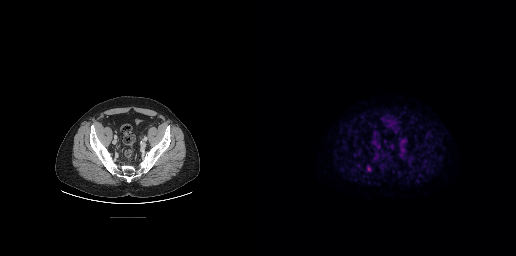
Technique: Left: CT. Right: PSMA PET, same axial level, [18F]PSMA-1007 tracer. slice 65 of 263. PET matrix 256×256, 2.7 mm in-plane voxel size.
Findings: Coordinates are pixels of the whole 516×256 image, on the PET (right) panel. Small PSMA-avid focus (2 to 4 PET voxels across) near (center x, center y): (368, 169).